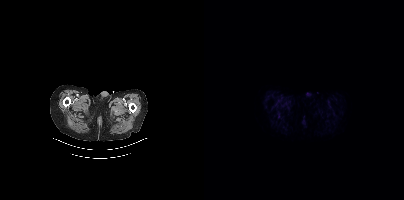
Negative for PSMA-avid disease on this slice.